modality: PSMA PET/CT | tracer: 18F-PSMA | view: axial
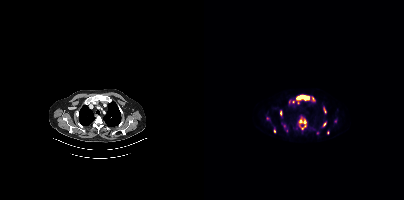
Coordinates are pixels of the whole 404×200 image, on the PET (right) panel. (showing 7 of 9 foci) PSMA-avid tumor lesion bounding boxes (x0,y0,x1,y1): [296,95,309,100]; [299,118,306,129]; [280,111,282,115]; [323,122,326,126]. Small PSMA-avid foci (2 to 4 PET voxels across) near (center x, center y): (313, 99); (274, 131); (327, 132).